modality: PSMA PET/CT | tracer: 18F | view: axial | PET matrix: 200×200
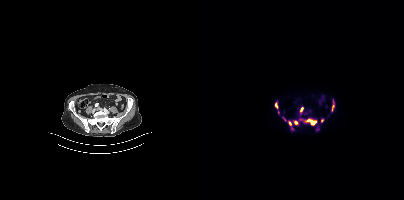
Coordinates are pixels of the whole 404×200 image, on the PET (right) panel. PSMA-avid tumor lesion bounding boxes (x1, y1, x2, y2): x1=306 y1=119 x2=316 y2=124 / x1=288 y1=121 x2=291 y2=125 / x1=275 y1=103 x2=277 y2=108 / x1=331 y1=105 x2=334 y2=111 / x1=300 y1=107 x2=303 y2=111 / x1=282 y1=116 x2=285 y2=120. Small PSMA-avid foci (2 to 4 PET voxels across) near (center x, center y): (295, 122) / (322, 120) / (292, 128).